Technique: Paired axial CT (left) and PSMA PET (right), [18F]PSMA-1007 tracer. slice position z = -1427 mm. PET matrix 200×200, 4.1 mm in-plane voxel size.
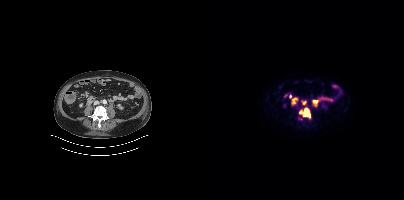
Findings: Coordinates are pixels of the whole 404×200 image, on the PET (right) panel. (showing 2 of 3 foci) PSMA-avid tumor lesion bounding box (x0,y0,x1,y1): [300,108,310,117]. Small PSMA-avid focus (2 to 4 PET voxels across) near (center x, center y): (304, 102).